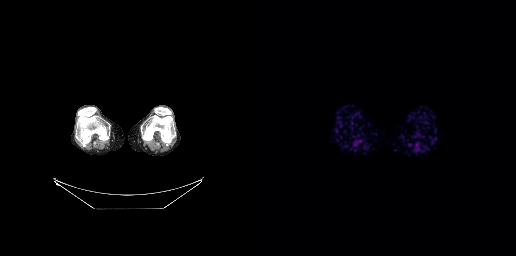
{"modality":"PSMA PET/CT","view":"axial","tracer":"[18F]PSMA-1007","image_size":[516,256],"boxes_on":"pet_panel","coord_format":"x0,y0,x1,y1","psma_avid_lesions":false}